Two-panel axial: CT | PSMA PET, 18F-PSMA tracer. Acquired on Siemens Biograph mCT Flow 20. PET matrix 200×200, 4.1 mm in-plane voxel size.
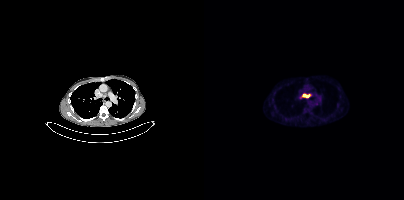
Coordinates are pixels of the whole 404×200 image, on the PET (right) panel. PSMA-avid tumor lesion bounding box (x0, y0)-(x1, y1): (299, 94)-(309, 98). Small PSMA-avid focus (2 to 4 PET voxels across) near (center x, center y): (316, 103).